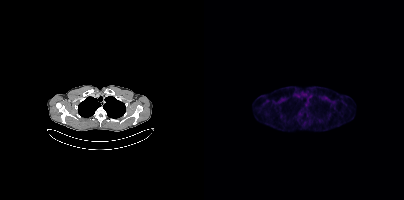
modality: PSMA PET/CT | tracer: 18F-PSMA | view: axial | PET matrix: 200×200
This slice has no annotated PSMA-avid lesion.